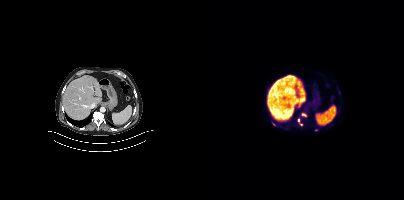
modality: PSMA PET/CT | tracer: 18F | view: axial
Coordinates are pixels of the whole 404×200 image, on the PET (right) panel. PSMA-avid tumor lesion bounding boxes (x1, y1, x2, y2): x1=302 y1=113 x2=306 y2=116; x1=298 y1=119 x2=302 y2=125. Small PSMA-avid foci (2 to 4 PET voxels across) near (center x, center y): (273, 124); (316, 129).